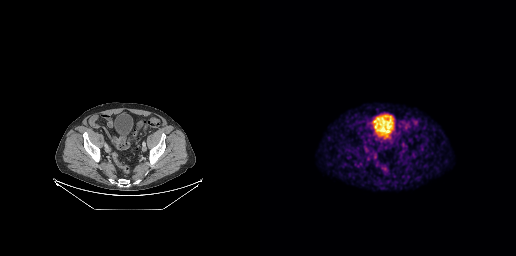
{"modality":"PSMA PET/CT","view":"axial","tracer":"68Ga","image_size":[516,256],"boxes_on":"pet_panel","coord_format":"x0,y0,x1,y1","psma_avid_lesions":false}